Paired axial CT (left) and PSMA PET (right), 18F-PSMA tracer. Acquired on Siemens Biograph mCT Flow 20. Slice 354 of 448.
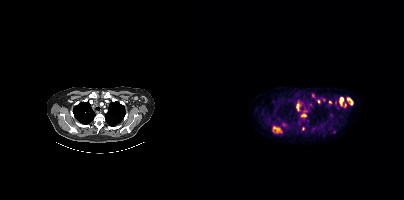
Coordinates are pixels of the whole 404×200 image, on the PET (right) panel. PSMA-avid tumor lesion bounding boxes (x0,y0,x1,y1): [302,109,307,117]; [272,127,281,132]; [340,97,343,106]; [297,103,299,111]; [347,98,352,104]. Small PSMA-avid foci (2 to 4 PET voxels across) near (center x, center y): (283, 123); (313, 95); (330, 102); (335, 102); (303, 128); (318, 101); (345, 104); (307, 121); (334, 132).